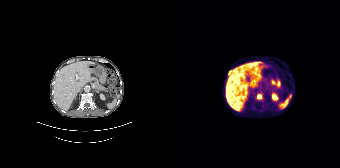
Coordinates are pixels of the whole 340×168 image, on the PET (right) panel. PSMA-avid tumor lesion bounding box (x0,y0,x1,y1): [257,94,261,98]. Small PSMA-avid focus (2 to 4 PET voxels across) near (center x, center y): (230, 72). Two-panel axial: CT | PSMA PET, 68Ga-PSMA tracer. Acquired on Siemens Biograph 64-4R TruePoint. Slice position z = -1028 mm. PET matrix 168×168, 4.1 mm in-plane voxel size.